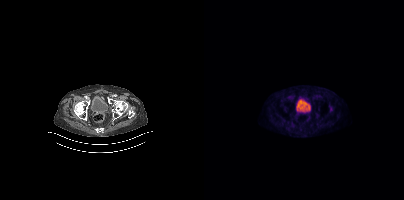
{"modality":"PSMA PET/CT","view":"axial","tracer":"18F","image_size":[404,200],"boxes_on":"pet_panel","coord_format":"x0,y0,x1,y1","psma_avid_lesions":false}